modality: PSMA PET/CT | tracer: [18F]PSMA-1007 | view: axial | PET matrix: 200×200
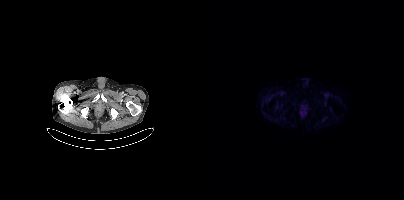
No tumor lesions annotated on this slice.